modality: PSMA PET/CT | tracer: [18F]PSMA-1007 | view: axial | PET matrix: 200×200 | deidentification: face masked with black rectangle
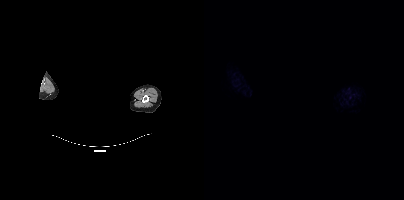
Negative for PSMA-avid disease on this slice.